An anonymization step blacked out a rectangle over the head in this scan. Paired axial CT (left) and PSMA PET (right), [18F]PSMA-1007 tracer. Acquired on Siemens Biograph mCT Flow 20. Slice position z = -408 mm.
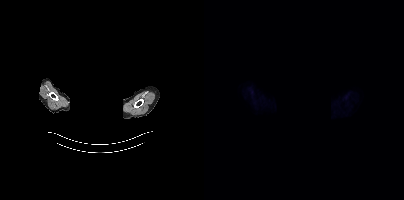
No PSMA-avid tumor lesions on this slice.